Technique: Two-panel axial: CT | PSMA PET, 68Ga tracer.
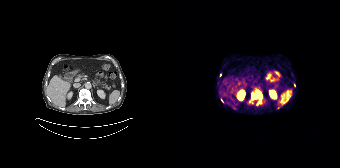
Findings: Coordinates are pixels of the whole 340×168 image, on the PET (right) panel. (showing 5 of 7 foci) PSMA-avid tumor lesion bounding box (x0, y0)-(x1, y1): (252, 94)-(261, 98). Small PSMA-avid foci (2 to 4 PET voxels across) near (center x, center y): (260, 102) / (294, 85) / (222, 100) / (220, 75).